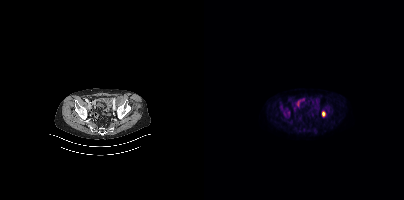
Two-panel axial: CT | PSMA PET, 18F-PSMA tracer. Acquired on Siemens Biograph mCT Flow 20. Slice 93 of 401.
Coordinates are pixels of the whole 404×200 image, on the PET (right) panel. PSMA-avid tumor lesion bounding boxes:
| # | x0 | y0 | x1 | y1 |
|---|---|---|---|---|
| 1 | 322 | 111 | 325 | 116 |